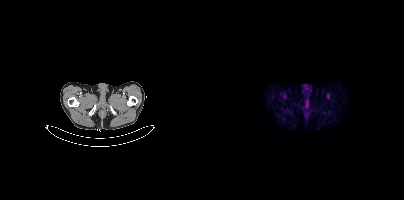
No PSMA-avid tumor lesions on this slice.